Left: CT. Right: PSMA PET, same axial level, 18F tracer. PET matrix 200×200, 4.1 mm in-plane voxel size.
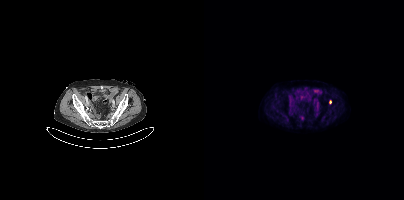
Coordinates are pixels of the whole 404×200 image, on the PET (right) panel. Small PSMA-avid focus (2 to 4 PET voxels across) near (center x, center y): (330, 101).